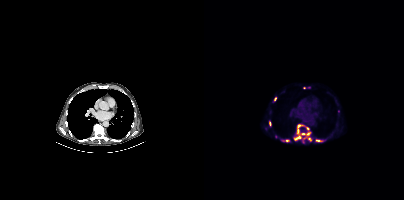
Coordinates are pixels of the whole 404×200 image, on the PET (right) panel. PSMA-avid tumor lesion bounding boxes (partial; 2 more foci not listed):
| # | x0 | y0 | x1 | y1 |
|---|---|---|---|---|
| 1 | 294 | 129 | 304 | 140 |
| 2 | 305 | 136 | 311 | 141 |
| 3 | 316 | 139 | 322 | 141 |
| 4 | 303 | 125 | 308 | 129 |
| 5 | 285 | 139 | 289 | 141 |
Small PSMA-avid foci (2 to 4 PET voxels across) near (center x, center y): (275, 98); (303, 141); (308, 87); (269, 123); (299, 125); (307, 133).
Two-panel axial: CT | PSMA PET, 18F tracer. Acquired on Siemens Biograph mCT Flow 20. Slice 274 of 435. PET matrix 200×200, 4.1 mm in-plane voxel size.